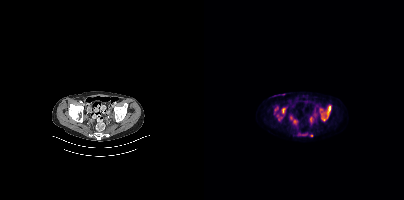
Technique: Two-panel axial: CT | PSMA PET, 18F tracer. slice 129 of 466.
Findings: Coordinates are pixels of the whole 404×200 image, on the PET (right) panel. (showing 5 of 7 foci) PSMA-avid tumor lesion bounding boxes (x0, y0)-(x1, y1): (281, 107)-(286, 114) | (327, 106)-(330, 115) | (277, 114)-(282, 120) | (274, 106)-(278, 111). Small PSMA-avid focus (2 to 4 PET voxels across) near (center x, center y): (324, 119).